- Left: CT. Right: PSMA PET, same axial level, [18F]PSMA-1007 tracer
- acquired on Siemens Biograph mCT Flow 20
- slice position z = -1217 mm
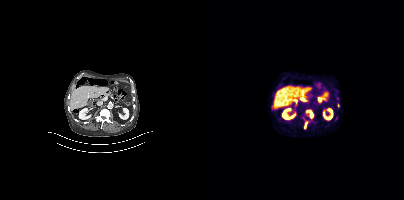
Findings: Coordinates are pixels of the whole 404×200 image, on the PET (right) panel. PSMA-avid tumor lesion bounding boxes (x1, y1, x2, y2): x1=306 y1=109 x2=313 y2=118 / x1=304 y1=120 x2=308 y2=128 / x1=337 y1=103 x2=339 y2=107.